A rectangular block over the head has been blanked out for de-identification. Left: CT. Right: PSMA PET, same axial level, 18F tracer.
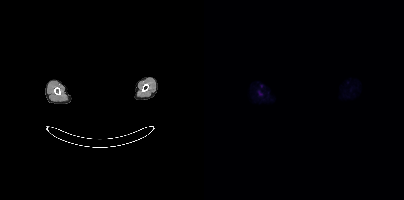
Only PSMA-avid lesion pieces thinner than 2 PET voxels on this slice (not listed).